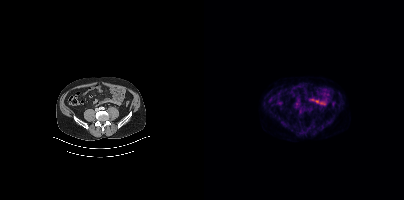
modality: PSMA PET/CT | tracer: [18F]PSMA-1007 | view: axial
This slice has no annotated PSMA-avid lesion.